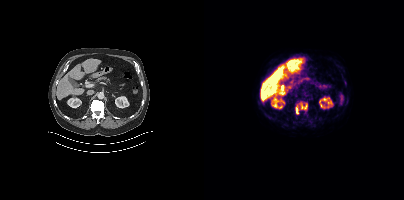
Paired axial CT (left) and PSMA PET (right), 18F tracer. Slice position z = -550 mm. PET matrix 200×200, 4.1 mm in-plane voxel size.
Coordinates are pixels of the whole 404×200 image, on the PET (right) panel. PSMA-avid tumor lesion bounding boxes:
| # | x0 | y0 | x1 | y1 |
|---|---|---|---|---|
| 1 | 295 | 102 | 307 | 114 |